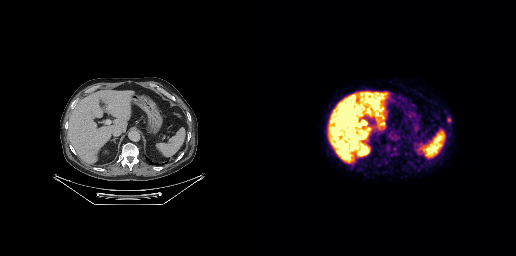
Only PSMA-avid lesion pieces thinner than 2 PET voxels on this slice (not listed).